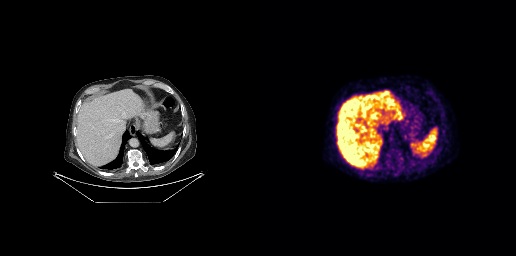
Findings: No tumor lesions annotated on this slice.
- Paired axial CT (left) and PSMA PET (right), 18F-PSMA tracer
- slice 162 of 263
- PET matrix 256×256, 2.7 mm in-plane voxel size